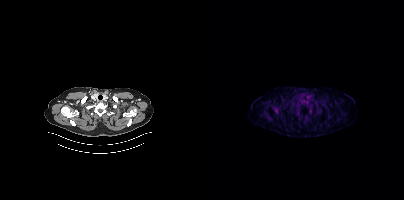
Findings: Negative for PSMA-avid disease on this slice.
- Two-panel axial: CT | PSMA PET, 68Ga-PSMA tracer